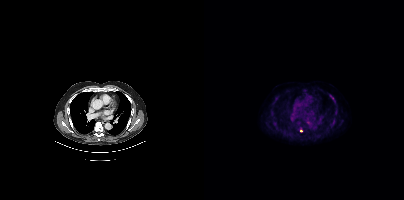
Technique: Left: CT. Right: PSMA PET, same axial level, [18F]PSMA-1007 tracer. acquired on Siemens Biograph mCT Flow 20.
Findings: Coordinates are pixels of the whole 404×200 image, on the PET (right) panel. (showing 1 of 2 foci) Small PSMA-avid focus (2 to 4 PET voxels across) near (center x, center y): (301, 130).